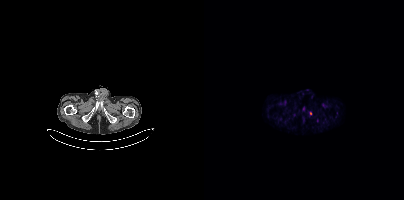
Paired axial CT (left) and PSMA PET (right), 18F-PSMA tracer. Acquired on Siemens Biograph mCT Flow 20. PET matrix 200×200, 4.1 mm in-plane voxel size. Coordinates are pixels of the whole 404×200 image, on the PET (right) panel. Small PSMA-avid foci (2 to 4 PET voxels across) near (center x, center y): (310, 113); (317, 120).